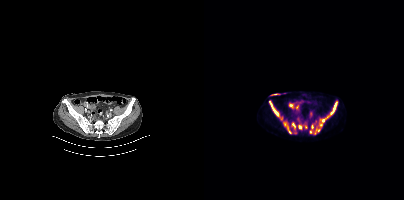
Coordinates are pixels of the whole 404×200 image, on the PET (right) panel. (showing 8 of 11 foci) PSMA-avid tumor lesion bounding boxes (x0, y0)-(x1, y1): (269, 100)-(291, 133); (322, 101)-(337, 122); (292, 123)-(295, 127). Small PSMA-avid foci (2 to 4 PET voxels across) near (center x, center y): (300, 126); (321, 124); (312, 126); (318, 130); (310, 131).
modality: PSMA PET/CT | tracer: [18F]PSMA-1007 | view: axial | PET matrix: 200×200